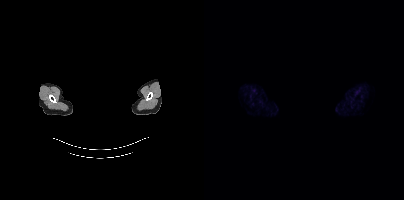
This slice has no annotated PSMA-avid lesion. Left: CT. Right: PSMA PET, same axial level, 68Ga tracer. Acquired on Siemens Biograph mCT Flow 20. PET matrix 200×200, 4.1 mm in-plane voxel size. Head region blanked for anonymization (face removed).